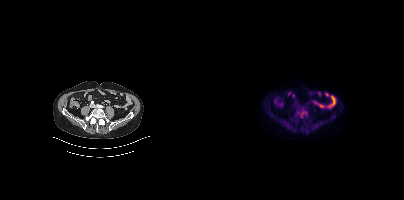
Coordinates are pixels of the whole 404×200 image, on the PET (right) panel. PSMA-avid tumor lesion bounding box (x0,y0,x1,y1): [299,110,306,117].